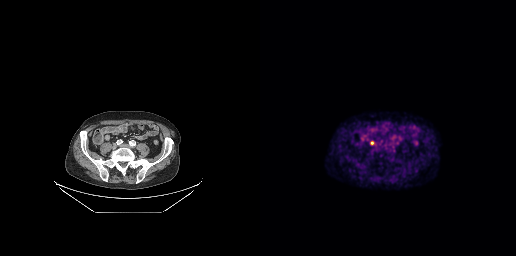
{"modality":"PSMA PET/CT","view":"axial","tracer":"68Ga","image_size":[516,256],"boxes_on":"pet_panel","coord_format":"x0,y0,x1,y1","lesion_bboxes":[[370,141,374,144]]}